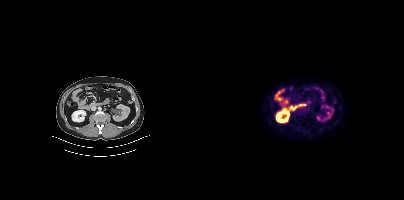
Two-panel axial: CT | PSMA PET, 18F tracer. Slice position z = -654 mm. This slice has no annotated PSMA-avid lesion.